Technique: Two-panel axial: CT | PSMA PET, [18F]PSMA-1007 tracer. slice 236 of 263.
Note: De-identified by setting a box covering the face to black before release.
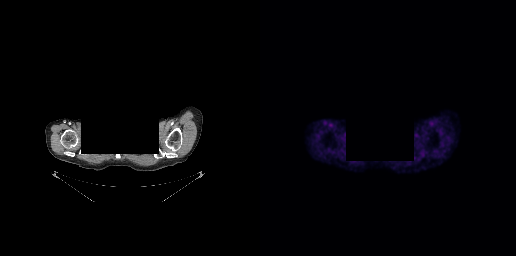
Findings: No tumor lesions annotated on this slice.